modality: PSMA PET/CT | tracer: [18F]PSMA-1007 | view: axial | PET matrix: 200×200
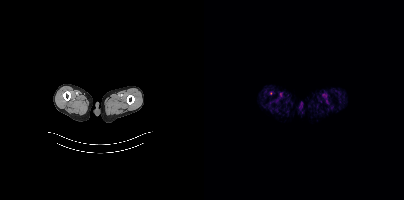
Negative for PSMA-avid disease on this slice.